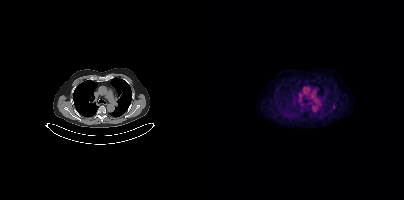
Coordinates are pixels of the whole 404×200 image, on the PET (right) panel. Small PSMA-avid focus (2 to 4 PET voxels across) near (center x, center y): (333, 107).